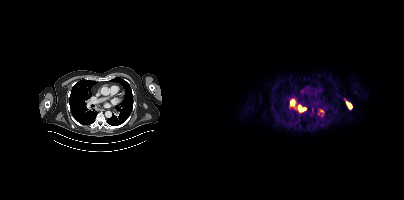
{"image_size":[404,200],"boxes_on":"pet_panel","coord_format":"x0,y0,x1,y1","partial":true,"lesion_bboxes":[[346,102,351,108],[299,106,304,111],[291,100,294,104]],"modality":"PSMA PET/CT","view":"axial","tracer":"[68Ga]Ga-PSMA-11"}